Paired axial CT (left) and PSMA PET (right), 18F-PSMA tracer. Slice 261 of 417.
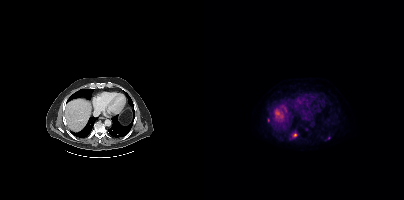
Coordinates are pixels of the whole 404×200 image, on the PET (right) panel. PSMA-avid tumor lesion bounding boxes (partial; 1 more focus not listed):
| # | x0 | y0 | x1 | y1 |
|---|---|---|---|---|
| 1 | 292 | 133 | 297 | 137 |
Small PSMA-avid foci (2 to 4 PET voxels across) near (center x, center y): (268, 120); (328, 137).